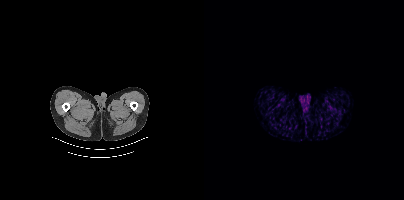
{"modality":"PSMA PET/CT","view":"axial","tracer":"68Ga-PSMA","image_size":[404,200],"boxes_on":"pet_panel","coord_format":"x0,y0,x1,y1","psma_avid_lesions":false}